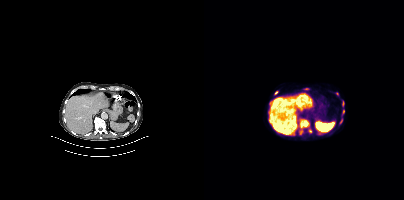
Coordinates are pixels of the whole 404×200 image, on the PET (right) panel. (showing 7 of 8 foci) PSMA-avid tumor lesion bounding boxes (x0, y0)-(x1, y1): (299, 119)-(309, 134); (342, 101)-(344, 106); (342, 110)-(344, 114). Small PSMA-avid foci (2 to 4 PET voxels across) near (center x, center y): (310, 130); (276, 92); (337, 94); (340, 122).